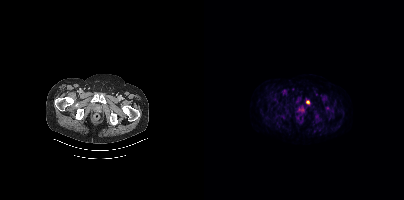
Findings: Coordinates are pixels of the whole 404×200 image, on the PET (right) panel. PSMA-avid tumor lesion bounding box (x0,y0,x1,y1): [306,100,309,104].
Technique: Paired axial CT (left) and PSMA PET (right), 18F-PSMA tracer. acquired on Siemens Biograph mCT Flow 20. PET matrix 200×200, 4.1 mm in-plane voxel size.